Left: CT. Right: PSMA PET, same axial level, 68Ga tracer. Slice 64 of 195. PET matrix 168×168, 4.1 mm in-plane voxel size.
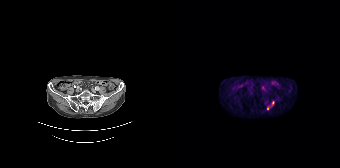
Coordinates are pixels of the whole 340×168 image, on the PET (right) panel. Small PSMA-avid foci (2 to 4 PET voxels across) near (center x, center y): (263, 88), (268, 107), (272, 102).